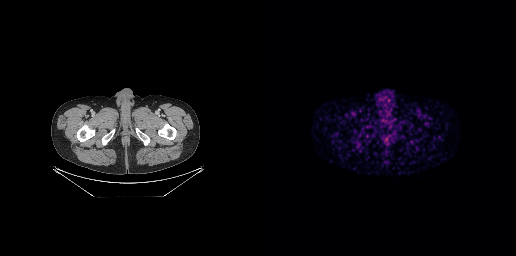
{"modality":"PSMA PET/CT","view":"axial","tracer":"68Ga-PSMA","image_size":[516,256],"boxes_on":"pet_panel","coord_format":"x0,y0,x1,y1","psma_avid_lesions":false}